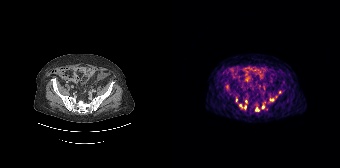
Coordinates are pixels of the whole 340×168 image, on the PET (right) panel. PSMA-avid tumor lesion bounding boxes (partial; 3 more foci not listed):
| # | x0 | y0 | x1 | y1 |
|---|---|---|---|---|
| 1 | 269 | 98 | 274 | 101 |
| 2 | 255 | 107 | 259 | 111 |
Small PSMA-avid foci (2 to 4 PET voxels across) near (center x, center y): (240, 105); (263, 107); (245, 107); (245, 101).
Left: CT. Right: PSMA PET, same axial level, 68Ga-PSMA tracer. Slice 37 of 165. PET matrix 168×168, 4.1 mm in-plane voxel size.